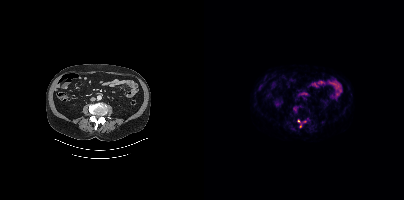
{"modality":"PSMA PET/CT","view":"axial","tracer":"18F","image_size":[404,200],"boxes_on":"pet_panel","coord_format":"x0,y0,x1,y1","lesion_bboxes":[],"small_foci_centers":[[298,121],[300,126],[304,121]]}